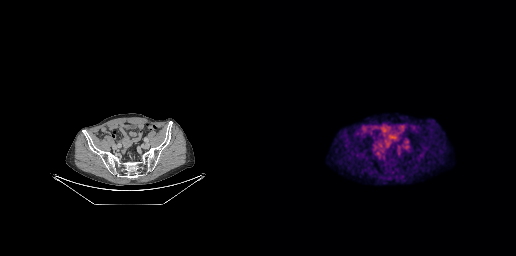
modality: PSMA PET/CT | tracer: [18F]PSMA-1007 | view: axial | PET matrix: 256×256
Coordinates are pixels of the whole 516×256 image, on the PET (right) panel. Small PSMA-avid focus (2 to 4 PET voxels across) near (center x, center y): (398, 153).